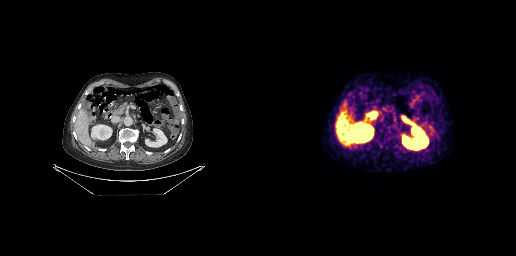
Two-panel axial: CT | PSMA PET, [68Ga]Ga-PSMA-11 tracer. PET matrix 256×256, 2.7 mm in-plane voxel size. Negative for PSMA-avid disease on this slice.